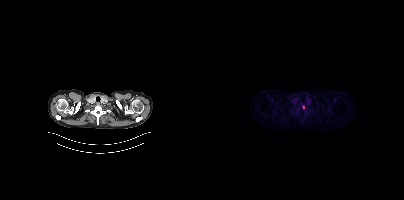
Coordinates are pixels of the whole 404×200 image, on the PET (right) panel. Small PSMA-avid focus (2 to 4 PET voxels across) near (center x, center y): (303, 106).